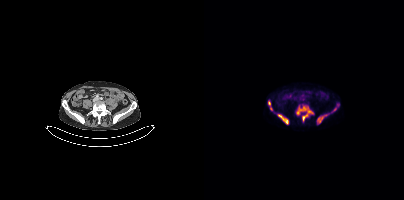
{"modality":"PSMA PET/CT","view":"axial","tracer":"18F","image_size":[404,200],"boxes_on":"pet_panel","coord_format":"x0,y0,x1,y1","partial":true,"lesion_bboxes":[[296,105,313,121],[277,114,288,124],[317,114,327,123],[268,100,272,110]],"small_foci_centers":[[334,109]]}